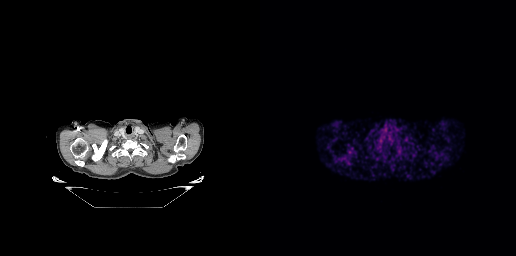
{"image_size":[516,256],"boxes_on":"pet_panel","coord_format":"x0,y0,x1,y1","psma_avid_lesions":false,"modality":"PSMA PET/CT","view":"axial","tracer":"[68Ga]Ga-PSMA-11"}